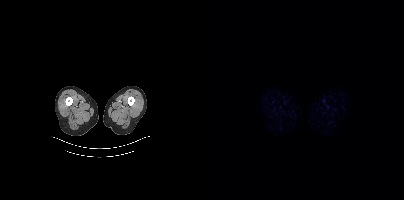
Findings: No PSMA-avid tumor lesions on this slice.
Technique: Left: CT. Right: PSMA PET, same axial level, 18F tracer. acquired on Siemens Biograph mCT Flow 20. slice position z = -1698 mm.